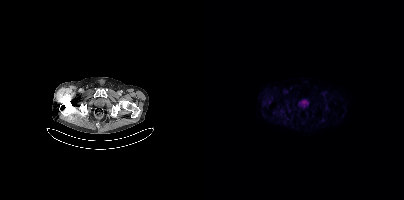
Technique: Two-panel axial: CT | PSMA PET, 18F-PSMA tracer. slice position z = -240 mm.
Findings: This slice has no annotated PSMA-avid lesion.